modality: PSMA PET/CT | tracer: 18F-PSMA | view: axial
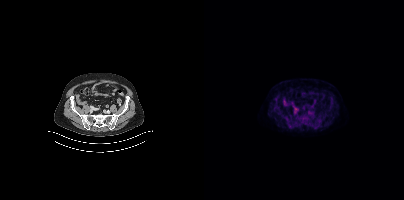
Coordinates are pixels of the whole 404×200 image, on the PET (right) panel. PSMA-avid tumor lesion bounding box (x0,y0,x1,y1): [293,107,297,112]. Small PSMA-avid focus (2 to 4 PET voxels across) near (center x, center y): (292, 103).